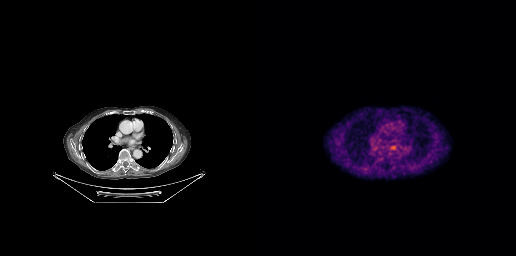
Technique: Paired axial CT (left) and PSMA PET (right), 18F tracer. slice position z = -426 mm.
Findings: Coordinates are pixels of the whole 516×256 image, on the PET (right) panel. Small PSMA-avid focus (2 to 4 PET voxels across) near (center x, center y): (393, 147).